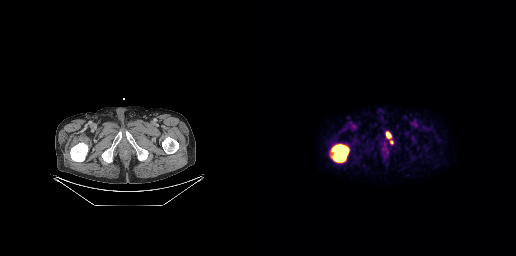
Coordinates are pixels of the whole 516×256 image, on the PET (right) panel. PSMA-avid tumor lesion bounding boxes (x1, y1, x2, y2): x1=329 y1=143 x2=349 y2=163 / x1=386 y1=132 x2=391 y2=138. Small PSMA-avid focus (2 to 4 PET voxels across) near (center x, center y): (391, 142).